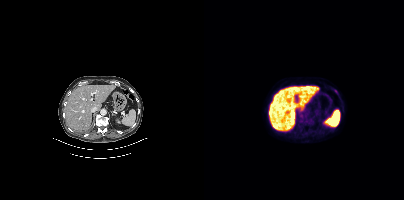
Left: CT. Right: PSMA PET, same axial level, [18F]PSMA-1007 tracer. Slice 219 of 429.
Coordinates are pixels of the whole 404×200 image, on the PET (right) panel. PSMA-avid tumor lesion bounding boxes:
| # | x0 | y0 | x1 | y1 |
|---|---|---|---|---|
| 1 | 334 | 89 | 337 | 93 |